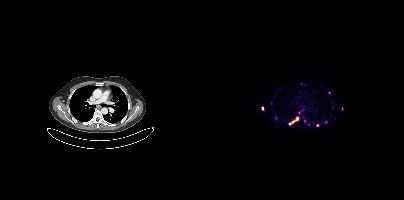
{"image_size":[404,200],"boxes_on":"pet_panel","coord_format":"x0,y0,x1,y1","partial":true,"lesion_bboxes":[[289,117,298,124],[275,116,277,120]],"small_foci_centers":[[317,125],[329,92],[262,108],[304,121],[308,124],[325,121]],"modality":"PSMA PET/CT","view":"axial","tracer":"68Ga-PSMA"}